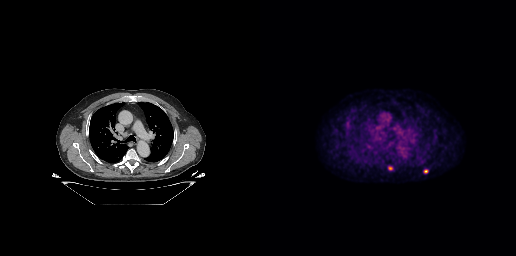
Coordinates are pixels of the whole 516×256 image, on the PET (right) panel. Small PSMA-avid foci (2 to 4 PET voxels across) near (center x, center y): (425, 171) (390, 168).